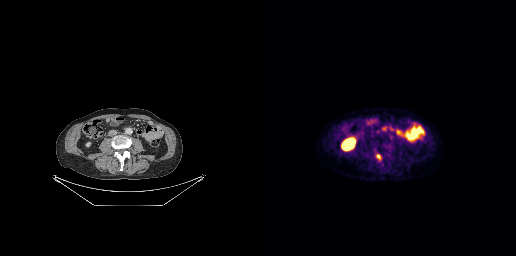
{"modality":"PSMA PET/CT","view":"axial","tracer":"18F","image_size":[516,256],"boxes_on":"pet_panel","coord_format":"x0,y0,x1,y1","lesion_bboxes":[[381,125,386,132],[389,127,394,132],[376,154,380,158]],"small_foci_centers":[[390,135]]}